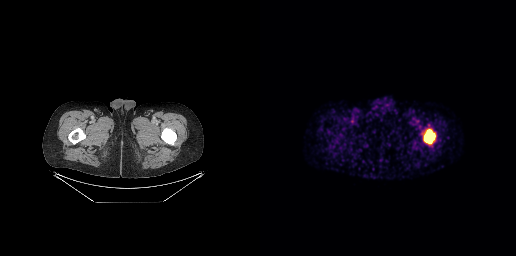
Findings: Coordinates are pixels of the whole 516×256 image, on the PET (right) panel. PSMA-avid tumor lesion bounding box (x0,y0,x1,y1): [424,129,435,143].
- Left: CT. Right: PSMA PET, same axial level, [68Ga]Ga-PSMA-11 tracer
- slice position z = -1009 mm
- PET matrix 256×256, 2.7 mm in-plane voxel size